Technique: Two-panel axial: CT | PSMA PET, [18F]PSMA-1007 tracer. acquired on Siemens Biograph mCT Flow 20.
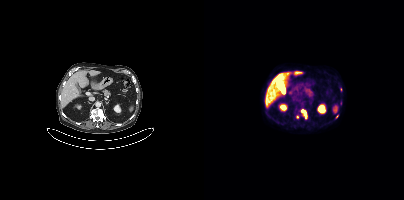
Findings: Coordinates are pixels of the whole 404×200 image, on the PET (right) panel. (showing 3 of 4 foci) PSMA-avid tumor lesion bounding box (x0, y0)-(x1, y1): (301, 109)-(307, 118). Small PSMA-avid foci (2 to 4 PET voxels across) near (center x, center y): (337, 116) | (297, 117).